Technique: Paired axial CT (left) and PSMA PET (right), [18F]PSMA-1007 tracer. acquired on Siemens Biograph mCT Flow 20. slice 100 of 462. PET matrix 200×200, 4.1 mm in-plane voxel size.
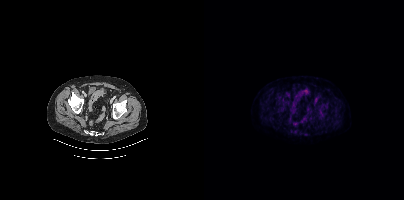
Findings: No PSMA-avid tumor lesions on this slice.